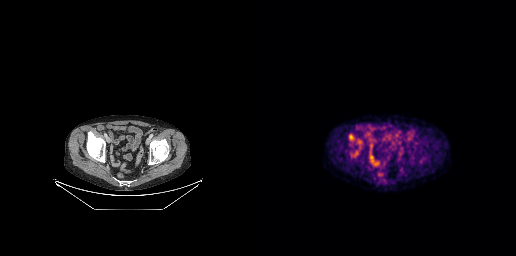
{"modality":"PSMA PET/CT","view":"axial","tracer":"18F-PSMA","image_size":[516,256],"boxes_on":"pet_panel","coord_format":"x0,y0,x1,y1","partial":true,"lesion_bboxes":[[349,135,354,140],[358,139,361,144],[354,151,358,156]]}